Left: CT. Right: PSMA PET, same axial level, 18F tracer. Acquired on Siemens Biograph mCT Flow 20. PET matrix 200×200, 4.1 mm in-plane voxel size.
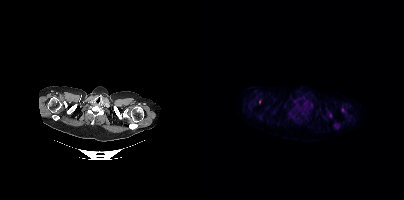
Coordinates are pixels of the whole 404×200 image, on the PET (right) panel. Small PSMA-avid focus (2 to 4 PET voxels across) near (center x, center y): (259, 101).